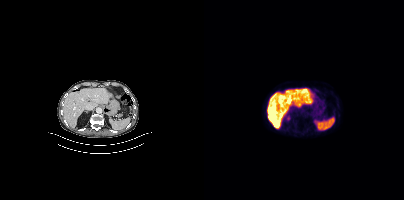
Technique: Paired axial CT (left) and PSMA PET (right), 18F tracer. slice position z = -624 mm.
Findings: No tumor lesions annotated on this slice.